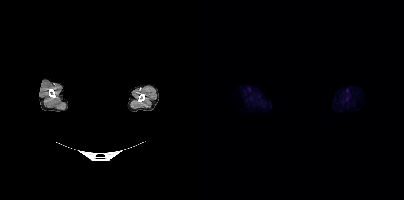
Technique: Left: CT. Right: PSMA PET, same axial level, 18F-PSMA tracer. slice 411 of 438.
Note: De-identified by setting a box covering the face to black before release.
Findings: No tumor lesions annotated on this slice.